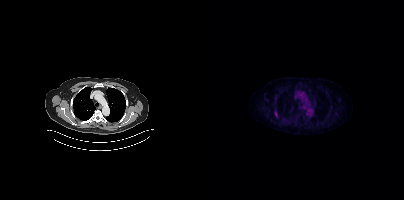
Technique: Two-panel axial: CT | PSMA PET, 18F-PSMA tracer. slice 294 of 389.
Findings: Coordinates are pixels of the whole 404×200 image, on the PET (right) panel. Small PSMA-avid focus (2 to 4 PET voxels across) near (center x, center y): (275, 114).